Technique: Left: CT. Right: PSMA PET, same axial level, [18F]PSMA-1007 tracer.
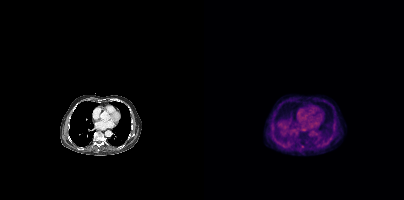
Findings: Coordinates are pixels of the whole 404×200 image, on the PET (right) panel. Small PSMA-avid focus (2 to 4 PET voxels across) near (center x, center y): (302, 146).